Paired axial CT (left) and PSMA PET (right), 18F-PSMA tracer. Acquired on Siemens Biograph mCT Flow 20. Slice position z = -344 mm. PET matrix 200×200, 4.1 mm in-plane voxel size.
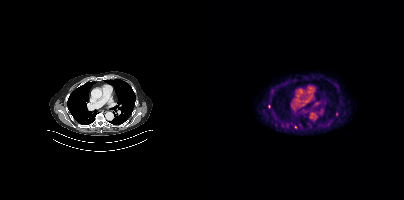
Coordinates are pixels of the whole 404×200 image, on the PET (right) panel. (showing 1 of 2 foci) Small PSMA-avid focus (2 to 4 PET voxels across) near (center x, center y): (295, 127).